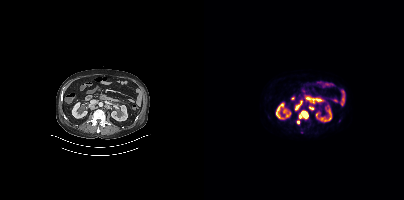
modality: PSMA PET/CT | tracer: 18F-PSMA | view: axial
Coordinates are pixels of the whole 404×200 image, on the PET (right) panel. PSMA-avid tumor lesion bounding boxes (x1, y1, x2, y2): x1=299 y1=110 x2=308 y2=118 / x1=295 y1=101 x2=302 y2=110. Small PSMA-avid foci (2 to 4 PET voxels across) near (center x, center y): (298, 121) / (311, 108).